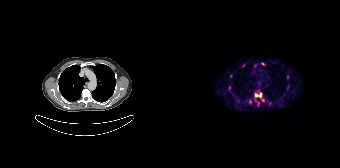
Findings: Coordinates are pixels of the whole 340×168 image, on the PET (right) panel. (showing 7 of 8 foci) PSMA-avid tumor lesion bounding boxes (x0, y0)-(x1, y1): (255, 93)-(264, 101); (287, 75)-(289, 79); (287, 85)-(289, 90); (241, 64)-(245, 67). Small PSMA-avid foci (2 to 4 PET voxels across) near (center x, center y): (250, 101); (229, 87); (262, 63).
Technique: Left: CT. Right: PSMA PET, same axial level, 68Ga tracer. slice 120 of 165.